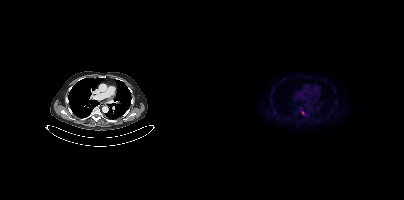
modality: PSMA PET/CT | tracer: 18F-PSMA | view: axial
Coordinates are pixels of the whole 404×200 image, on the PET (right) panel. Small PSMA-avid focus (2 to 4 PET voxels across) near (center x, center y): (302, 112).